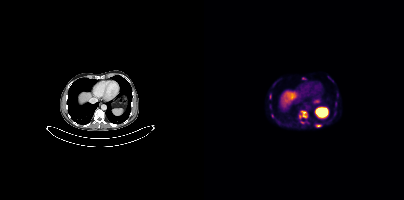
{"modality":"PSMA PET/CT","view":"axial","tracer":"18F","image_size":[404,200],"boxes_on":"pet_panel","coord_format":"x0,y0,x1,y1","partial":true,"lesion_bboxes":[[299,110,307,118],[316,124,321,126]],"small_foci_centers":[[302,122]]}